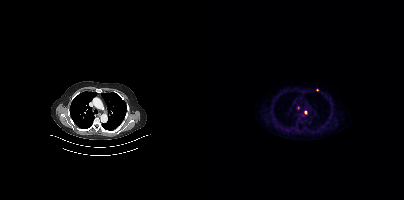
{"modality":"PSMA PET/CT","view":"axial","tracer":"[18F]PSMA-1007","image_size":[404,200],"boxes_on":"pet_panel","coord_format":"x0,y0,x1,y1","partial":true,"lesion_bboxes":[],"small_foci_centers":[[305,112],[317,89]]}